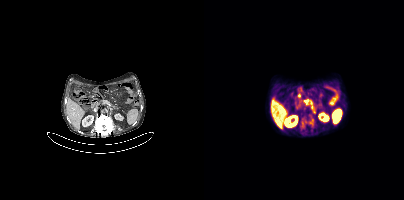
{"modality":"PSMA PET/CT","view":"axial","tracer":"[18F]PSMA-1007","image_size":[404,200],"boxes_on":"pet_panel","coord_format":"x0,y0,x1,y1","partial":true,"lesion_bboxes":[[302,116,313,127],[297,93,300,98],[301,106,306,110]]}